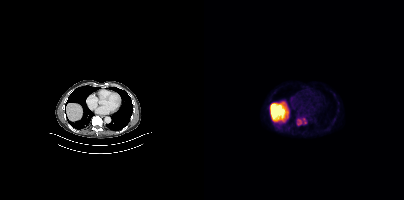
{"image_size":[404,200],"boxes_on":"pet_panel","coord_format":"x0,y0,x1,y1","lesion_bboxes":[[297,118,306,125]],"modality":"PSMA PET/CT","view":"axial","tracer":"18F"}